modality: PSMA PET/CT | tracer: 18F | view: axial | PET matrix: 200×200
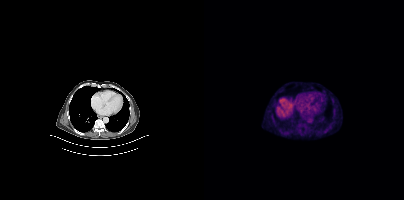
Negative for PSMA-avid disease on this slice.